Two-panel axial: CT | PSMA PET, [18F]PSMA-1007 tracer.
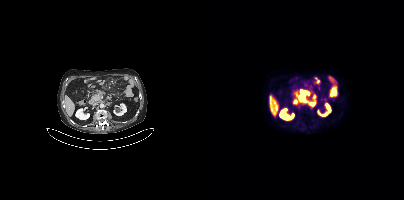
Coordinates are pixels of the whole 404×200 image, on the PET (right) panel. PSMA-avid tumor lesion bounding boxes (x0, y0)-(x1, y1): (296, 90)-(309, 101) | (309, 102)-(315, 105) | (313, 94)-(315, 98).